modality: PSMA PET/CT | tracer: 18F-PSMA | view: axial | PET matrix: 200×200 | deidentification: head region blanked (face removed)
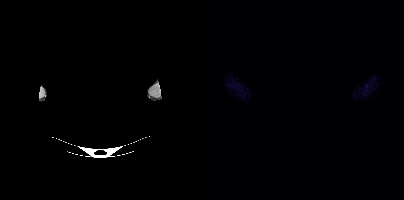
This slice has no annotated PSMA-avid lesion.